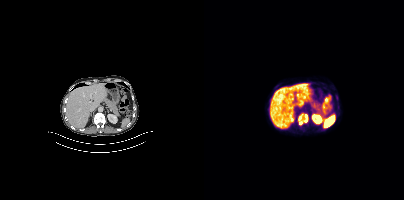
Left: CT. Right: PSMA PET, same axial level, 18F-PSMA tracer. PET matrix 200×200, 4.1 mm in-plane voxel size.
Coordinates are pixels of the whole 404×200 image, on the PET (right) panel. PSMA-avid tumor lesion bounding boxes:
| # | x0 | y0 | x1 | y1 |
|---|---|---|---|---|
| 1 | 298 | 114 | 307 | 124 |